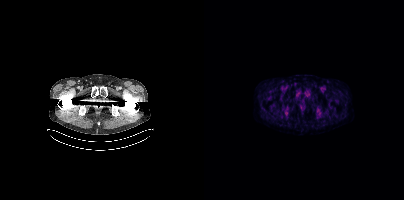
{"modality":"PSMA PET/CT","view":"axial","tracer":"[18F]PSMA-1007","image_size":[404,200],"boxes_on":"pet_panel","coord_format":"x0,y0,x1,y1","psma_avid_lesions":false}